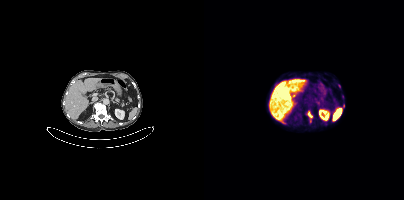
{"modality":"PSMA PET/CT","view":"axial","tracer":"18F","image_size":[404,200],"boxes_on":"pet_panel","coord_format":"x0,y0,x1,y1","partial":true,"lesion_bboxes":[[308,111,312,117]]}